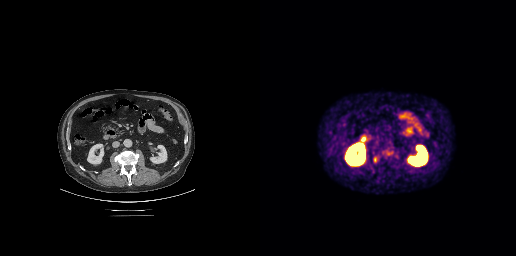
Technique: Left: CT. Right: PSMA PET, same axial level, 18F tracer. slice 128 of 263. PET matrix 256×256, 2.7 mm in-plane voxel size.
Findings: Coordinates are pixels of the whole 516×256 image, on the PET (right) panel. PSMA-avid tumor lesion bounding box (x0,y0,x1,y1): [373,156,378,162].